- Two-panel axial: CT | PSMA PET, [18F]PSMA-1007 tracer
- acquired on Siemens Biograph mCT Flow 20
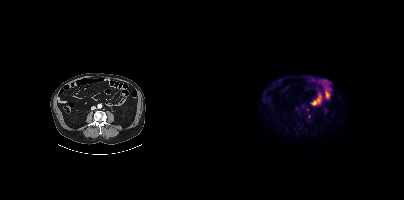
Findings: Coordinates are pixels of the whole 404×200 image, on the PET (right) panel. Small PSMA-avid foci (2 to 4 PET voxels across) near (center x, center y): (309, 116); (307, 109).